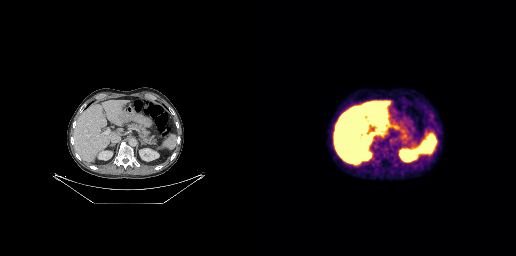
Findings: Negative for PSMA-avid disease on this slice.
- Left: CT. Right: PSMA PET, same axial level, 18F tracer
- acquired on GE Discovery 690
- PET matrix 256×256, 2.7 mm in-plane voxel size